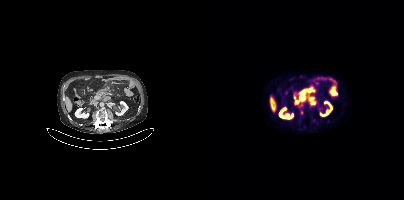
Paired axial CT (left) and PSMA PET (right), 18F-PSMA tracer. PET matrix 200×200, 4.1 mm in-plane voxel size.
Coordinates are pixels of the whole 404×200 image, on the PET (right) panel. PSMA-avid tumor lesion bounding boxes (partial; 1 more focus not listed):
| # | x0 | y0 | x1 | y1 |
|---|---|---|---|---|
| 1 | 300 | 87 | 313 | 100 |
| 2 | 300 | 110 | 303 | 114 |
Small PSMA-avid focus (2 to 4 PET voxels across) near (center x, center y): (312, 102).